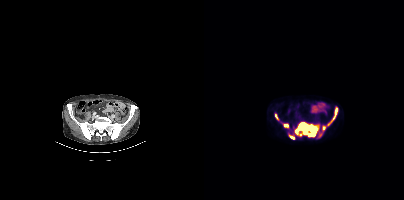
Paired axial CT (left) and PSMA PET (right), 18F-PSMA tracer. Slice 120 of 435. Coordinates are pixels of the whole 404×200 image, on the PET (right) panel. PSMA-avid tumor lesion bounding boxes (x0,y0,x1,y1): [295,117,334,137] [335,107,337,115] [283,124,288,127] [275,114,278,120] [289,135,294,137]. Small PSMA-avid foci (2 to 4 PET voxels across) near (center x, center y): (309, 135) (300, 134).